Technique: Two-panel axial: CT | PSMA PET, 18F tracer.
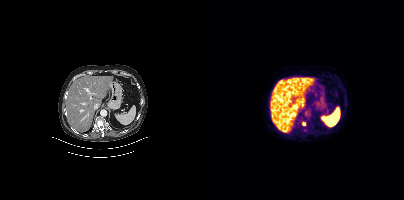
Findings: Coordinates are pixels of the whole 404×200 image, on the PET (right) panel. Small PSMA-avid focus (2 to 4 PET voxels across) near (center x, center y): (304, 124).